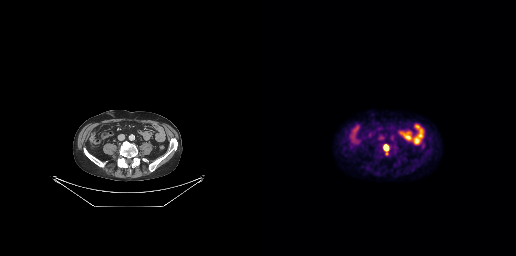
{"modality":"PSMA PET/CT","view":"axial","tracer":"[18F]PSMA-1007","image_size":[516,256],"boxes_on":"pet_panel","coord_format":"x0,y0,x1,y1","lesion_bboxes":[[384,145,388,150]]}